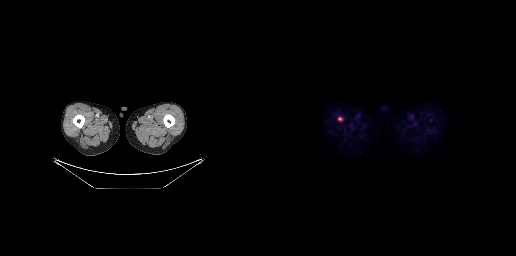
{"modality":"PSMA PET/CT","view":"axial","tracer":"18F","image_size":[516,256],"boxes_on":"pet_panel","coord_format":"x0,y0,x1,y1","lesion_bboxes":[[338,117,342,121]]}